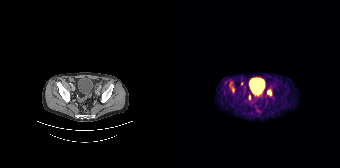
Coordinates are pixels of the whole 340×168 image, on the PET (right) panel. (showing 2 of 5 foci) PSMA-avid tumor lesion bounding box (x0,y0,x1,y1): [267,90,272,96]. Small PSMA-avid focus (2 to 4 PET voxels across) near (center x, center y): (260, 95).